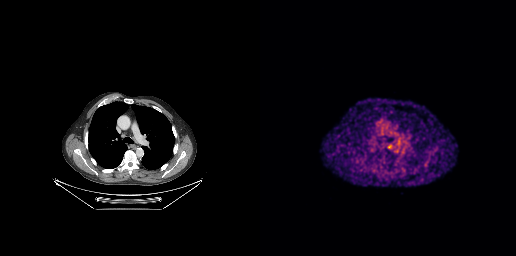
Negative for PSMA-avid disease on this slice. Left: CT. Right: PSMA PET, same axial level, 68Ga tracer. Acquired on GE Discovery 690. Slice 196 of 263. PET matrix 256×256, 2.7 mm in-plane voxel size.